Paired axial CT (left) and PSMA PET (right), [18F]PSMA-1007 tracer. Slice position z = -1061 mm. PET matrix 200×200, 4.1 mm in-plane voxel size.
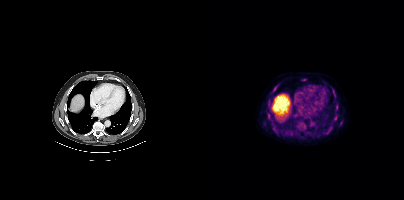
Coordinates are pixels of the whole 404×200 image, on the PET (right) panel. Small PSMA-avid foci (2 to 4 PET voxels across) near (center x, center y): (303, 79) | (333, 90) | (336, 118) | (337, 105) | (277, 85).